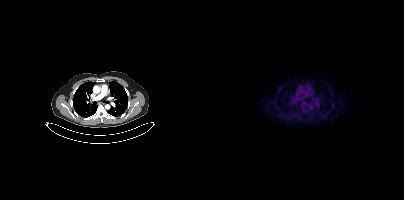
{"modality":"PSMA PET/CT","view":"axial","tracer":"18F-PSMA","image_size":[404,200],"boxes_on":"pet_panel","coord_format":"x0,y0,x1,y1","psma_avid_lesions":false}